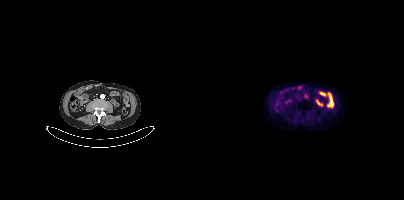
No tumor lesions annotated on this slice.
modality: PSMA PET/CT | tracer: 18F-PSMA | view: axial | PET matrix: 200×200